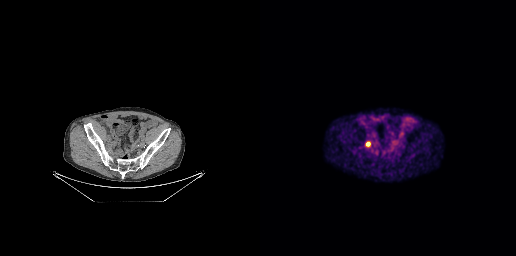
modality: PSMA PET/CT | tracer: 68Ga-PSMA | view: axial | PET matrix: 256×256
Coordinates are pixels of the whole 516×256 image, on the PET (right) panel. Small PSMA-avid focus (2 to 4 PET voxels across) near (center x, center y): (368, 143).